- Two-panel axial: CT | PSMA PET, [18F]PSMA-1007 tracer
- slice position z = 302 mm
- PET matrix 200×200, 4.1 mm in-plane voxel size
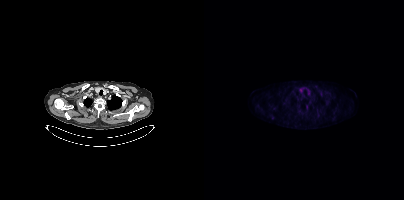
Findings: No PSMA-avid tumor lesions on this slice.